modality: PSMA PET/CT | tracer: 18F | view: axial | PET matrix: 200×200
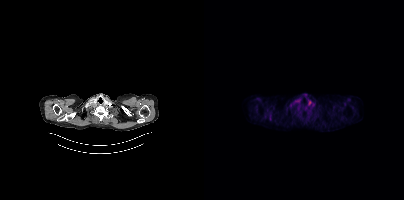
This slice has no annotated PSMA-avid lesion.